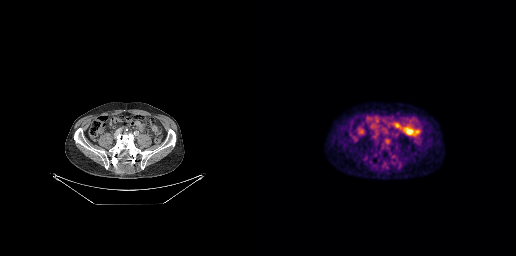
{"modality":"PSMA PET/CT","view":"axial","tracer":"18F-PSMA","image_size":[516,256],"boxes_on":"pet_panel","coord_format":"x0,y0,x1,y1","psma_avid_lesions":false}